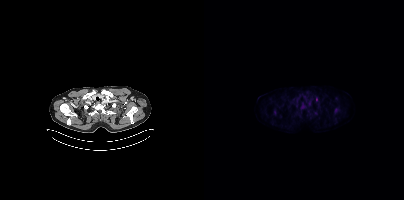
{"image_size":[404,200],"boxes_on":"pet_panel","coord_format":"x0,y0,x1,y1","lesion_bboxes":[],"small_foci_centers":[[302,106]],"modality":"PSMA PET/CT","view":"axial","tracer":"18F-PSMA"}